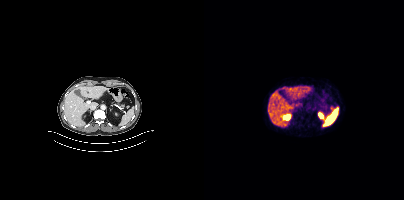
{"modality":"PSMA PET/CT","view":"axial","tracer":"68Ga-PSMA","image_size":[404,200],"boxes_on":"pet_panel","coord_format":"x0,y0,x1,y1","lesion_bboxes":[],"small_foci_centers":[[331,107]]}